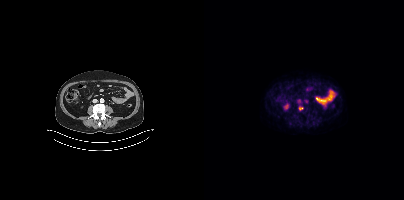
{"image_size":[404,200],"boxes_on":"pet_panel","coord_format":"x0,y0,x1,y1","lesion_bboxes":[],"small_foci_centers":[[300,107]],"modality":"PSMA PET/CT","view":"axial","tracer":"18F-PSMA"}